- Two-panel axial: CT | PSMA PET, 18F-PSMA tracer
- acquired on Siemens Biograph mCT Flow 20
- slice position z = -622 mm
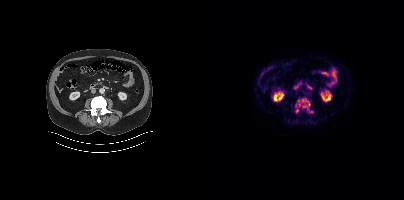
Findings: Coordinates are pixels of the whole 404×200 image, on the PET (right) panel. PSMA-avid tumor lesion bounding boxes (x0, y0)-(x1, y1): (298, 98)-(310, 107); (295, 105)-(300, 112); (307, 109)-(313, 113).